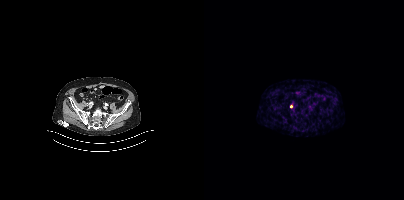
Coordinates are pixels of the whole 404×200 image, on the PET (right) panel. Small PSMA-avid focus (2 to 4 PET voxels across) near (center x, center y): (291, 106).